Technique: Paired axial CT (left) and PSMA PET (right), [68Ga]Ga-PSMA-11 tracer.
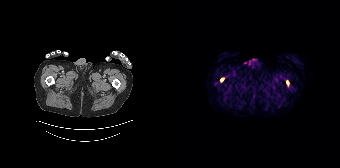
Findings: Coordinates are pixels of the whole 340×168 image, on the PET (right) panel. Small PSMA-avid foci (2 to 4 PET voxels across) near (center x, center y): (222, 79) | (287, 82).